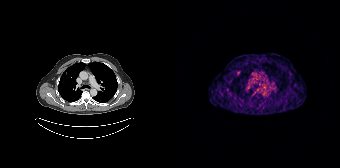
Coordinates are pixels of the whole 340×168 image, on the PET (right) panel. Small PSMA-avid focus (2 to 4 PET voxels across) near (center x, center y): (238, 73).